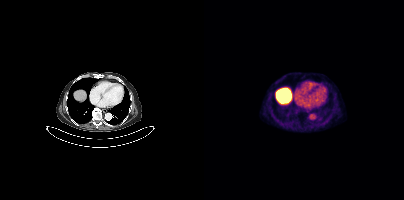
{"modality":"PSMA PET/CT","view":"axial","tracer":"18F","image_size":[404,200],"boxes_on":"pet_panel","coord_format":"x0,y0,x1,y1","psma_avid_lesions":false}